- Two-panel axial: CT | PSMA PET, [18F]PSMA-1007 tracer
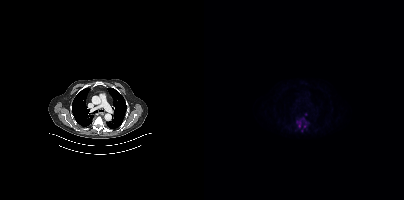
Findings: Coordinates are pixels of the whole 404×200 image, on the PET (right) panel. PSMA-avid tumor lesion bounding box (x0, y0)-(x1, y1): (296, 118)-(309, 131).